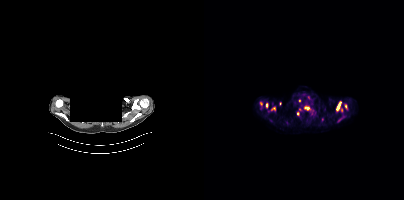
Coordinates are pixels of the whole 404×200 image, on the PET (right) panel. (showing 10 of 11 foci) PSMA-avid tumor lesion bounding boxes (x1, y1, x2, y2): x1=336 y1=102 x2=341 y2=110; x1=305 y1=107 x2=309 y2=110; x1=266 y1=103 x2=268 y2=107. Small PSMA-avid foci (2 to 4 PET voxels across) near (center x, center y): (261, 103); (274, 108); (345, 106); (341, 110); (297, 113); (342, 117); (280, 103). A rectangular block over the head has been blanked out for de-identification. Left: CT. Right: PSMA PET, same axial level, [18F]PSMA-1007 tracer.